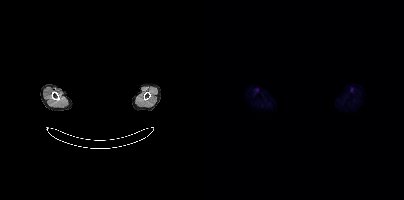
Findings: This slice has no annotated PSMA-avid lesion.
Technique: Left: CT. Right: PSMA PET, same axial level, [18F]PSMA-1007 tracer. slice position z = -1054 mm.
Note: An anonymization step blacked out a rectangle over the head in this scan.